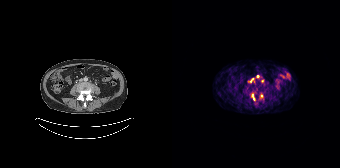
Coordinates are pixels of the whole 340×168 image, on the PET (right) panel. PSMA-avid tumor lesion bounding box (x1, y1, x2, y2): x1=251 y1=93 x2=255 y2=100. Small PSMA-avid foci (2 to 4 PET voxels across) near (center x, center y): (261, 95); (262, 80); (257, 76).